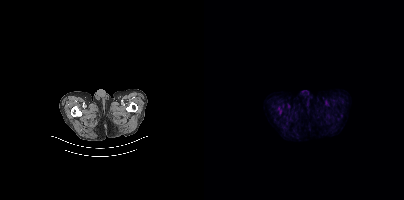
{"modality":"PSMA PET/CT","view":"axial","tracer":"[18F]PSMA-1007","image_size":[404,200],"boxes_on":"pet_panel","coord_format":"x0,y0,x1,y1","partial":true,"lesion_bboxes":[],"small_foci_centers":[[280,112]]}